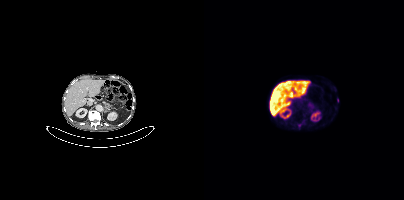
modality: PSMA PET/CT | tracer: 18F | view: axial | PET matrix: 200×200
Coordinates are pixels of the whole 404×200 image, on the PET (right) panel. (showing 1 of 3 foci) Small PSMA-avid focus (2 to 4 PET voxels across) near (center x, center y): (337, 100).